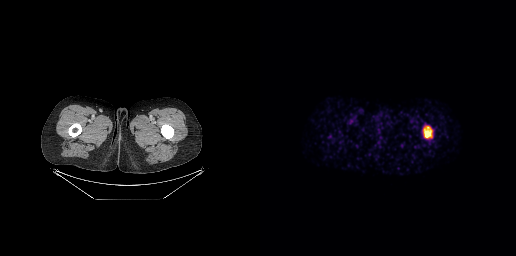
- Left: CT. Right: PSMA PET, same axial level, [68Ga]Ga-PSMA-11 tracer
- slice 35 of 299
- PET matrix 256×256, 2.7 mm in-plane voxel size
Findings: Coordinates are pixels of the whole 516×256 image, on the PET (right) panel. PSMA-avid tumor lesion bounding box (x0, y0)-(x1, y1): (423, 126)-(432, 137).